- Paired axial CT (left) and PSMA PET (right), [18F]PSMA-1007 tracer
- slice position z = -776 mm
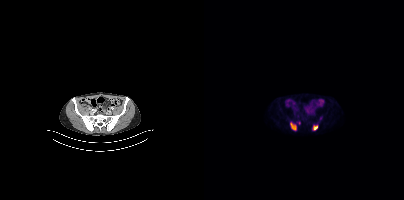
Findings: Coordinates are pixels of the whole 404×200 image, on the PET (right) panel. PSMA-avid tumor lesion bounding boxes (x0, y0)-(x1, y1): (290, 123)-(295, 129) | (313, 125)-(317, 130).